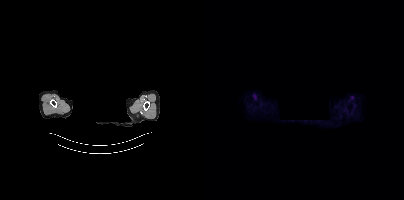
- Left: CT. Right: PSMA PET, same axial level, 18F tracer
- slice position z = -867 mm
- de-identified by setting a box covering the face to black before release
Findings: This slice has no annotated PSMA-avid lesion.